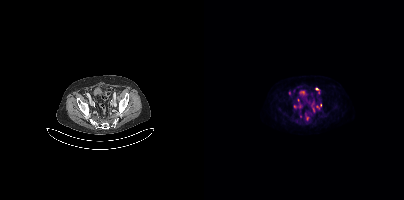
{"modality":"PSMA PET/CT","view":"axial","tracer":"18F","image_size":[404,200],"boxes_on":"pet_panel","coord_format":"x0,y0,x1,y1","partial":true,"lesion_bboxes":[],"small_foci_centers":[[298,100],[294,106],[316,88],[320,105],[317,106]]}